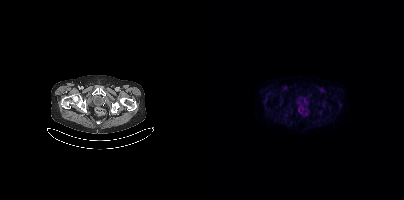
{"modality":"PSMA PET/CT","view":"axial","tracer":"18F-PSMA","image_size":[404,200],"boxes_on":"pet_panel","coord_format":"x0,y0,x1,y1","psma_avid_lesions":false}